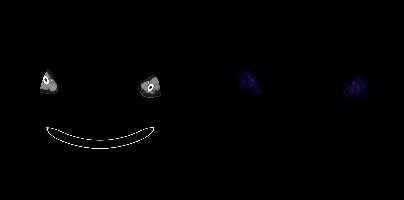
redaction: facial region redacted | modality: PSMA PET/CT | tracer: 18F-PSMA | view: axial | PET matrix: 200×200
No tumor lesions annotated on this slice.